Technique: Paired axial CT (left) and PSMA PET (right), 68Ga-PSMA tracer. acquired on Siemens Biograph 64-4R TruePoint. PET matrix 168×168, 4.1 mm in-plane voxel size.
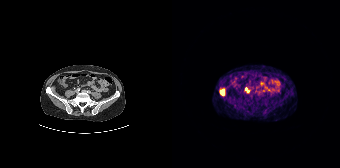
Findings: Coordinates are pixels of the whole 340×168 image, on the PET (right) panel. (showing 2 of 3 foci) PSMA-avid tumor lesion bounding boxes (x0,y0,x1,y1): [220,89,224,94] [245,88,248,92].